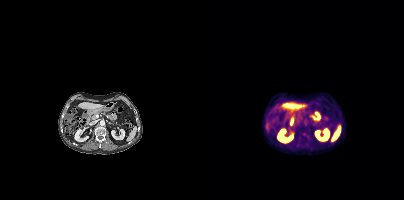
{"modality":"PSMA PET/CT","view":"axial","tracer":"18F","image_size":[404,200],"boxes_on":"pet_panel","coord_format":"x0,y0,x1,y1","psma_avid_lesions":false}